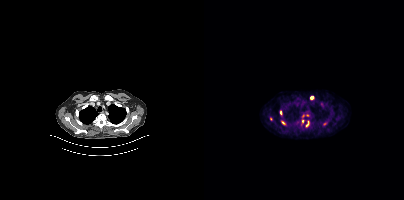
Findings: Coordinates are pixels of the whole 404×200 image, on the PET (right) panel. (showing 6 of 9 foci) PSMA-avid tumor lesion bounding boxes (x1, y1, x2, y2): x1=305 y1=120 x2=309 y2=127 | x1=281 y1=121 x2=285 y2=124. Small PSMA-avid foci (2 to 4 PET voxels across) near (center x, center y): (311, 97) | (281, 112) | (303, 121) | (270, 119).
Technique: Two-panel axial: CT | PSMA PET, [18F]PSMA-1007 tracer. slice 320 of 405.